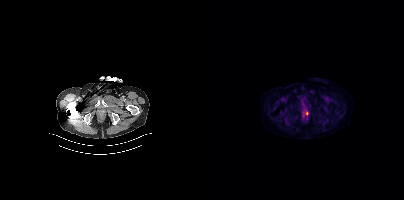
Findings: Only PSMA-avid lesion pieces thinner than 2 PET voxels on this slice (not listed).
Technique: Left: CT. Right: PSMA PET, same axial level, 18F-PSMA tracer. slice position z = -1514 mm.